Paired axial CT (left) and PSMA PET (right), 18F-PSMA tracer. Slice 64 of 165. PET matrix 168×168, 4.1 mm in-plane voxel size.
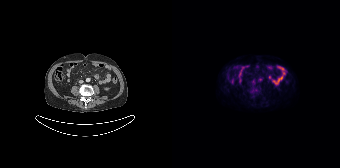
No PSMA-avid tumor lesions on this slice.